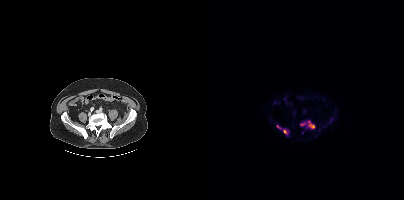
Coordinates are pixels of the whole 404×200 image, on the PET (right) panel. PSMA-avid tumor lesion bounding boxes:
| # | x0 | y0 | x1 | y1 |
|---|---|---|---|---|
| 1 | 308 | 121 | 314 | 128 |
| 2 | 283 | 129 | 286 | 133 |
| 3 | 300 | 123 | 304 | 125 |
Small PSMA-avid foci (2 to 4 PET voxels across) near (center x, center y): (278, 126); (302, 132).
Left: CT. Right: PSMA PET, same axial level, 18F-PSMA tracer. PET matrix 200×200, 4.1 mm in-plane voxel size.